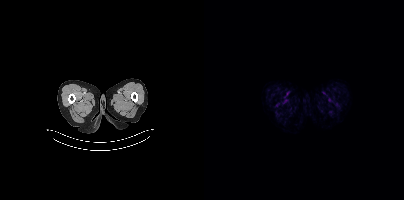
Left: CT. Right: PSMA PET, same axial level, 18F tracer. Acquired on Siemens Biograph mCT Flow 20. Slice position z = -1049 mm. Negative for PSMA-avid disease on this slice.